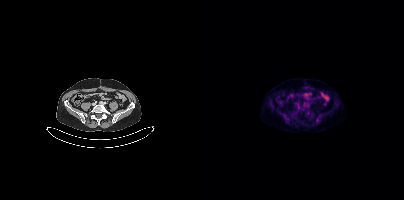
{"modality":"PSMA PET/CT","view":"axial","tracer":"18F","image_size":[404,200],"boxes_on":"pet_panel","coord_format":"x0,y0,x1,y1","partial":true,"lesion_bboxes":[]}